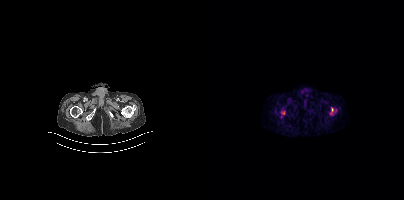
Coordinates are pixels of the whole 404×200 image, on the PET (right) panel. PSMA-avid tumor lesion bounding boxes (x1, y1, x2, y2): x1=330 y1=107 x2=333 y2=114 / x1=281 y1=111 x2=285 y2=114. Small PSMA-avid foci (2 to 4 PET voxels across) near (center x, center y): (335, 110) / (281, 116).